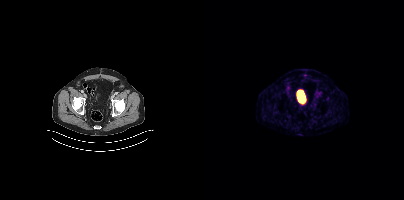
No PSMA-avid tumor lesions on this slice.
modality: PSMA PET/CT | tracer: 68Ga-PSMA | view: axial